Two-panel axial: CT | PSMA PET, [18F]PSMA-1007 tracer. PET matrix 200×200, 4.1 mm in-plane voxel size.
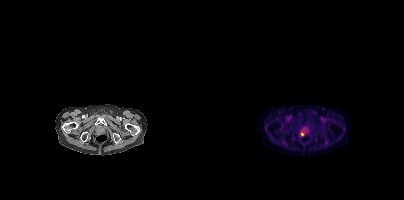
Coordinates are pixels of the whole 404×200 image, on the PET (right) panel. Small PSMA-avid focus (2 to 4 PET voxels across) near (center x, center y): (301, 133).